An anonymization step blacked out a rectangle over the head in this scan. Left: CT. Right: PSMA PET, same axial level, [18F]PSMA-1007 tracer. Slice position z = -94 mm. PET matrix 256×256, 2.7 mm in-plane voxel size.
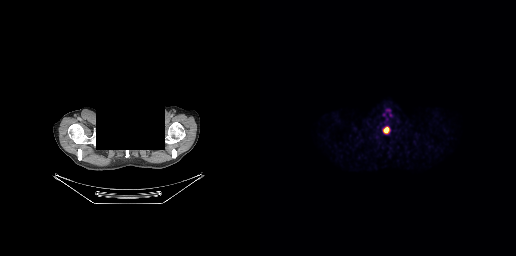
Coordinates are pixels of the whole 516×256 image, on the PET (right) panel. PSMA-avid tumor lesion bounding boxes:
| # | x0 | y0 | x1 | y1 |
|---|---|---|---|---|
| 1 | 382 | 126 | 390 | 134 |